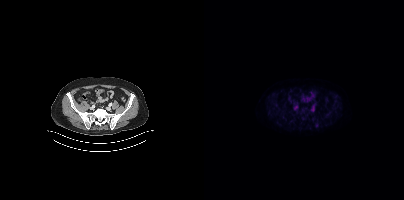
Technique: Left: CT. Right: PSMA PET, same axial level, [18F]PSMA-1007 tracer. slice position z = -1423 mm. PET matrix 200×200, 4.1 mm in-plane voxel size.
Findings: Coordinates are pixels of the whole 404×200 image, on the PET (right) panel. Small PSMA-avid focus (2 to 4 PET voxels across) near (center x, center y): (316, 125).